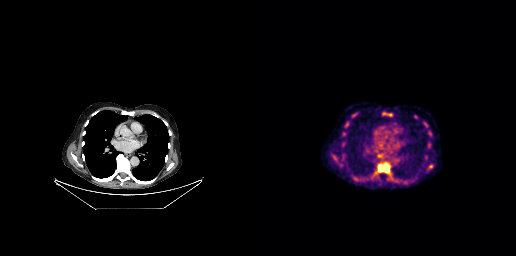
Findings: Coordinates are pixels of the whole 516×256 image, on the PET (right) panel. (showing 6 of 8 foci) PSMA-avid tumor lesion bounding boxes (x0, y0)-(x1, y1): (378, 163)-(389, 172) | (388, 177)-(394, 181) | (333, 156)-(336, 160). Small PSMA-avid foci (2 to 4 PET voxels across) near (center x, center y): (344, 134) | (390, 114) | (384, 113).
Technique: Paired axial CT (left) and PSMA PET (right), 18F-PSMA tracer.